modality: PSMA PET/CT | tracer: [18F]PSMA-1007 | view: axial | PET matrix: 200×200
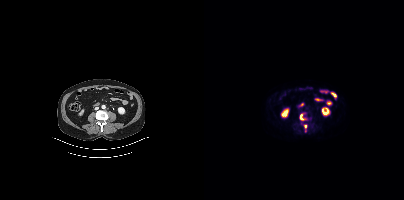
Coordinates are pixels of the whole 404×200 image, on the PET (right) panel. PSMA-avid tumor lesion bounding box (x0, y0)-(x1, y1): (300, 114)-(304, 120). Small PSMA-avid focus (2 to 4 PET voxels across) near (center x, center y): (305, 126).